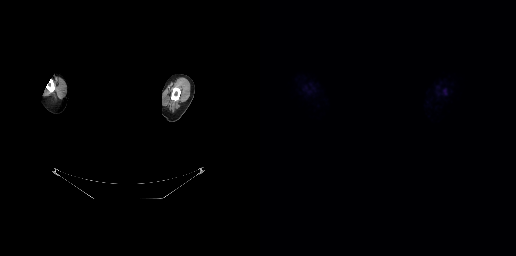
Negative for PSMA-avid disease on this slice.
modality: PSMA PET/CT | tracer: [18F]PSMA-1007 | view: axial | redaction: privacy mask over head